Technique: Left: CT. Right: PSMA PET, same axial level, 18F-PSMA tracer. acquired on Siemens Biograph mCT Flow 20. slice 235 of 413. PET matrix 200×200, 4.1 mm in-plane voxel size.
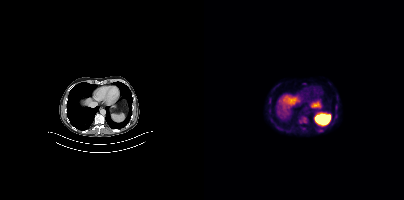
Findings: Coordinates are pixels of the whole 404×200 image, on the PET (right) panel. (showing 2 of 3 foci) PSMA-avid tumor lesion bounding box (x0, y0)-(x1, y1): (269, 98)-(270, 102). Small PSMA-avid focus (2 to 4 PET voxels across) near (center x, center y): (336, 107).